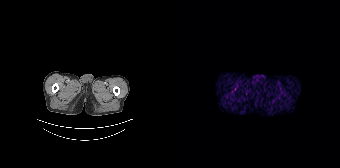
No tumor lesions annotated on this slice.